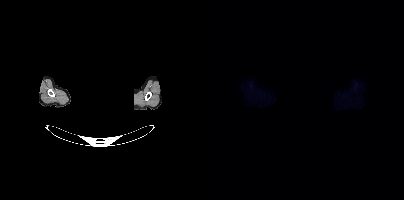
- the face region was removed for patient privacy by blanking a rectangle over the head
- Paired axial CT (left) and PSMA PET (right), 18F-PSMA tracer
- acquired on Siemens Biograph mCT Flow 20
- PET matrix 200×200, 4.1 mm in-plane voxel size
Findings: This slice has no annotated PSMA-avid lesion.